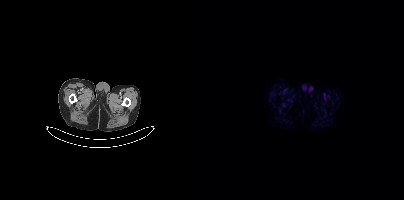
- Left: CT. Right: PSMA PET, same axial level, 18F tracer
- PET matrix 200×200, 4.1 mm in-plane voxel size
Findings: Negative for PSMA-avid disease on this slice.